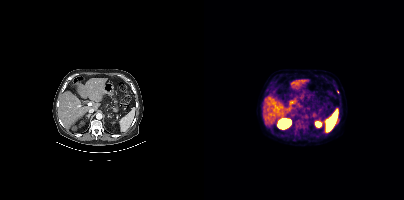
{"modality":"PSMA PET/CT","view":"axial","tracer":"[18F]PSMA-1007","image_size":[404,200],"boxes_on":"pet_panel","coord_format":"x0,y0,x1,y1","lesion_bboxes":[],"small_foci_centers":[[338,120],[337,91]]}